Technique: Two-panel axial: CT | PSMA PET, [18F]PSMA-1007 tracer. slice 11 of 421. PET matrix 200×200, 4.1 mm in-plane voxel size.
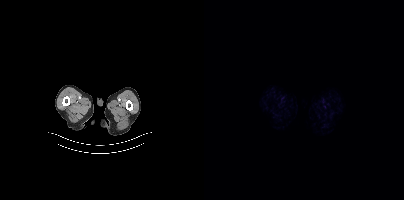
Findings: This slice has no annotated PSMA-avid lesion.